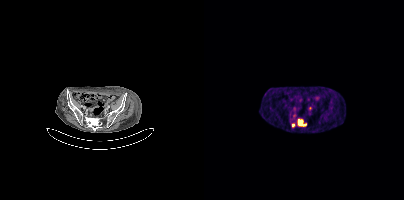
{"modality":"PSMA PET/CT","view":"axial","tracer":"[68Ga]Ga-PSMA-11","image_size":[404,200],"boxes_on":"pet_panel","coord_format":"x0,y0,x1,y1","partial":true,"lesion_bboxes":[[298,120,306,126]],"small_foci_centers":[[293,125],[310,108]]}